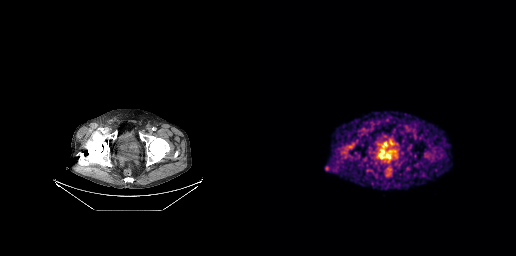
- Paired axial CT (left) and PSMA PET (right), 68Ga-PSMA tracer
- PET matrix 256×256, 2.7 mm in-plane voxel size
Findings: Coordinates are pixels of the whole 516×256 image, on the PET (right) panel. PSMA-avid tumor lesion bounding box (x1, y1, x2, y2): x1=376 y1=148 x2=391 y2=162.